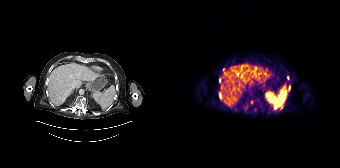
Coordinates are pixels of the whole 340×168 image, on the PET (right) panel. (showing 2 of 5 foci) PSMA-avid tumor lesion bounding box (x0,y0,x1,y1): [219,78,220,82]. Small PSMA-avid focus (2 to 4 PET voxels across) near (center x, center y): (289, 87).